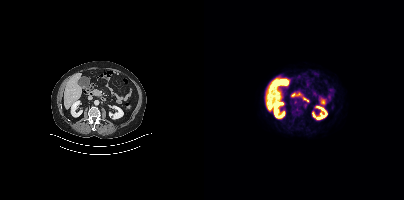
No PSMA-avid tumor lesions on this slice.